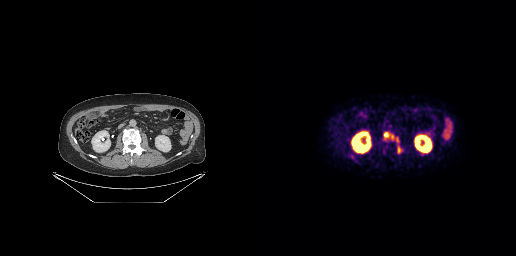
Coordinates are pixels of the whole 516×256 image, on the PET (right) panel. PSMA-avid tumor lesion bounding boxes (x0, y0)-(x1, y1): (383, 132)-(394, 140); (397, 146)-(401, 153); (396, 137)-(398, 142).